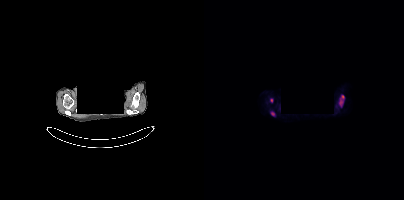
Paired axial CT (left) and PSMA PET (right), 18F tracer. Slice 303 of 354. PET matrix 200×200, 4.1 mm in-plane voxel size. Head region blanked for anonymization (face removed). Coordinates are pixels of the whole 404×200 image, on the PET (right) panel. PSMA-avid tumor lesion bounding box (x1, y1, x2, y2): x1=339 y1=95 x2=344 y2=106. Small PSMA-avid foci (2 to 4 PET voxels across) near (center x, center y): (272, 113) | (271, 100).